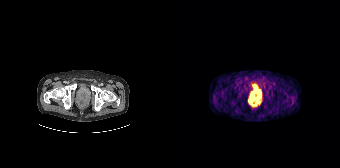
Two-panel axial: CT | PSMA PET, 68Ga-PSMA tracer. Acquired on Siemens Biograph 64-4R TruePoint.
Coordinates are pixels of the whole 340×168 image, on the PET (right) panel. PSMA-avid tumor lesion bounding boxes (partial; 1 more focus not listed):
| # | x0 | y0 | x1 | y1 |
|---|---|---|---|---|
| 1 | 248 | 88 | 260 | 104 |
| 2 | 255 | 101 | 257 | 105 |